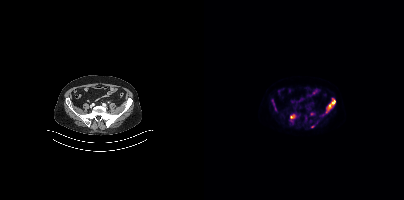
Coordinates are pixels of the whole 404×200 image, on the PET (right) panel. (showing 4 of 5 foci) PSMA-avid tumor lesion bounding boxes (x0, y0)-(x1, y1): (326, 100)-(335, 112) / (290, 114)-(296, 118). Small PSMA-avid foci (2 to 4 PET voxels across) near (center x, center y): (311, 114) / (312, 126). Left: CT. Right: PSMA PET, same axial level, 18F-PSMA tracer. Slice 122 of 395.